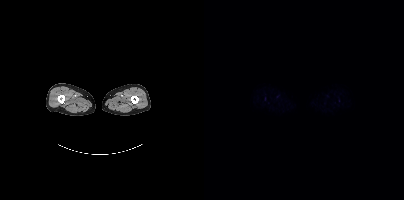
This slice has no annotated PSMA-avid lesion.